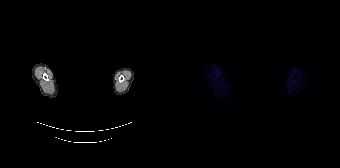
- privacy masking over the head, with the pixels inside a rectangle set to black
- Two-panel axial: CT | PSMA PET, [68Ga]Ga-PSMA-11 tracer
- slice position z = -652 mm
Findings: This slice has no annotated PSMA-avid lesion.